- Left: CT. Right: PSMA PET, same axial level, 18F tracer
- slice position z = 1482 mm
- PET matrix 200×200, 4.1 mm in-plane voxel size
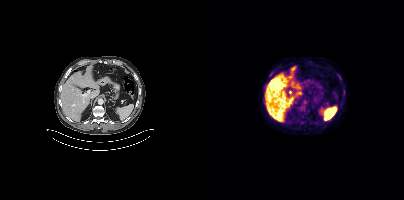
Findings: This slice has no annotated PSMA-avid lesion.